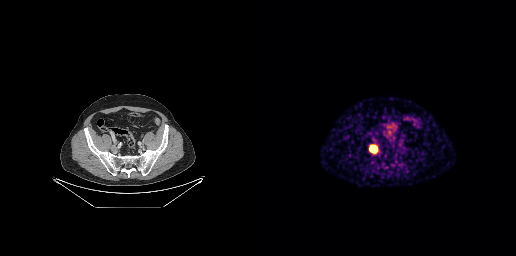
Coordinates are pixels of the whole 516×256 image, on the PET (right) panel. PSMA-avid tumor lesion bounding box (x1, y1, x2, y2): x1=369 y1=144 x2=378 y2=153. Paired axial CT (left) and PSMA PET (right), 68Ga-PSMA tracer. Acquired on GE Discovery 690. Slice position z = -835 mm. PET matrix 256×256, 2.7 mm in-plane voxel size.